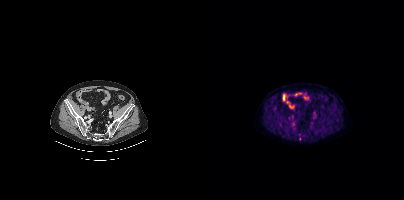
Left: CT. Right: PSMA PET, same axial level, [18F]PSMA-1007 tracer. Slice position z = -807 mm. PET matrix 200×200, 4.1 mm in-plane voxel size. Coordinates are pixels of the whole 404×200 image, on the PET (right) panel. Small PSMA-avid focus (2 to 4 PET voxels across) near (center x, center y): (299, 138).